Technique: Left: CT. Right: PSMA PET, same axial level, 18F-PSMA tracer.
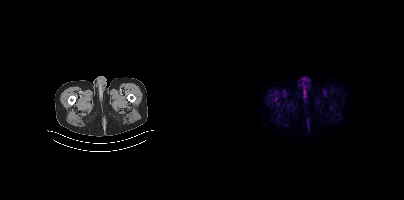
Findings: Only PSMA-avid lesion pieces thinner than 2 PET voxels on this slice (not listed).